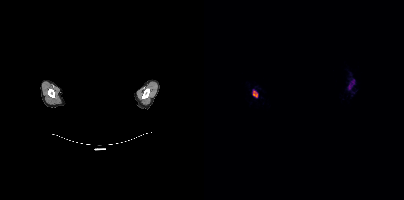
Technique: Two-panel axial: CT | PSMA PET, 18F-PSMA tracer. acquired on Siemens Biograph mCT Flow 20. slice position z = -174 mm.
Note: Facial anatomy redacted by setting a rectangular region of the head to black.
Findings: Coordinates are pixels of the whole 404×200 image, on the PET (right) panel. PSMA-avid tumor lesion bounding boxes (x1, y1, x2, y2): x1=253 y1=90 x2=257 y2=97 / x1=348 y1=85 x2=352 y2=89.